Paired axial CT (left) and PSMA PET (right), 18F-PSMA tracer. Acquired on Siemens Biograph mCT Flow 20. Slice 230 of 429.
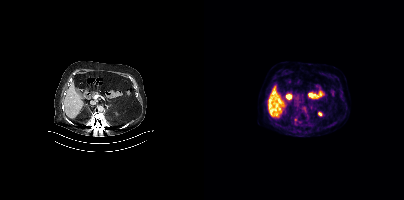
Coordinates are pixels of the whole 404×200 image, on the PET (right) panel. Small PSMA-avid focus (2 to 4 PET voxels across) near (center x, center y): (295, 119).